modality: PSMA PET/CT | tracer: 68Ga | view: axial | PET matrix: 168×168
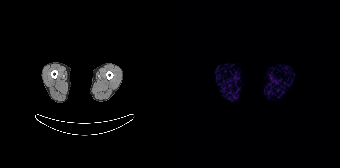
This slice has no annotated PSMA-avid lesion.